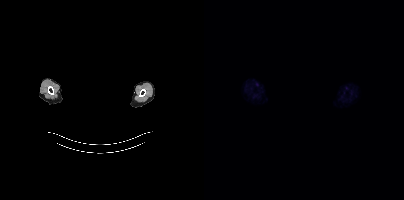
Findings: No tumor lesions annotated on this slice.
- the head region is masked for de-identification
- Left: CT. Right: PSMA PET, same axial level, 18F tracer
- acquired on Siemens Biograph mCT Flow 20